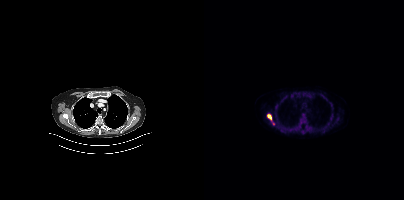
Coordinates are pixels of the whole 404×200 image, on the PET (right) panel. PSMA-avid tumor lesion bounding box (x0,y0,x1,y1): [267,114,271,120]. Small PSMA-avid foci (2 to 4 PET voxels across) near (center x, center y): (303, 116) (273, 123).